Technique: Paired axial CT (left) and PSMA PET (right), 18F tracer. PET matrix 200×200, 4.1 mm in-plane voxel size.
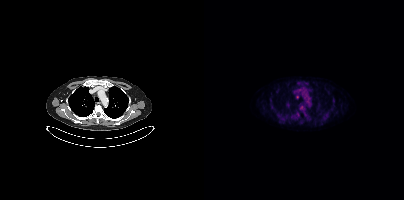
Findings: Coordinates are pixels of the whole 404×200 image, on the PET (right) panel. (showing 3 of 4 foci) PSMA-avid tumor lesion bounding box (x1, y1, x2, y2): x1=300 y1=106 x2=304 y2=110. Small PSMA-avid foci (2 to 4 PET voxels across) near (center x, center y): (298, 114) / (297, 96).